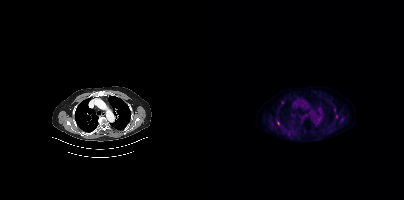
Coordinates are pixels of the whole 404×200 image, on the PET (right) panel. Small PSMA-avid foci (2 to 4 PET voxels across) near (center x, center y): (278, 123) / (282, 102).